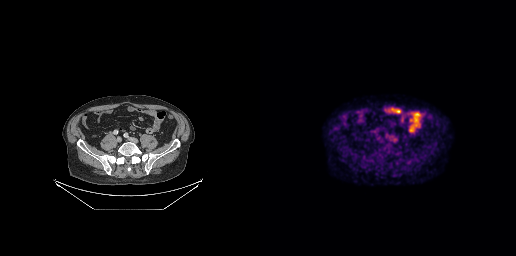
This slice has no annotated PSMA-avid lesion.